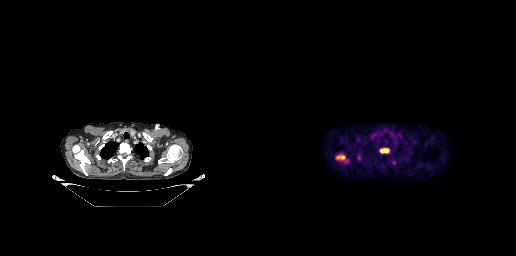
Coordinates are pixels of the whole 516×256 image, on the PET (right) panel. PSMA-avid tumor lesion bounding boxes (x0, y0)-(x1, y1): (336, 154)-(348, 162); (380, 149)-(388, 152).